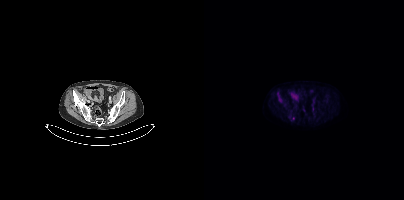
modality: PSMA PET/CT | tracer: 18F | view: axial
This slice has no annotated PSMA-avid lesion.